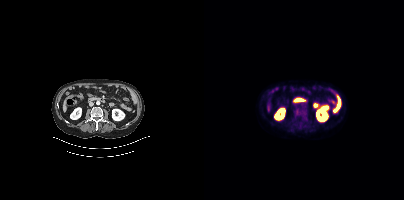
{"modality":"PSMA PET/CT","view":"axial","tracer":"18F","image_size":[404,200],"boxes_on":"pet_panel","coord_format":"x0,y0,x1,y1","psma_avid_lesions":false}